modality: PSMA PET/CT | tracer: [18F]PSMA-1007 | view: axial
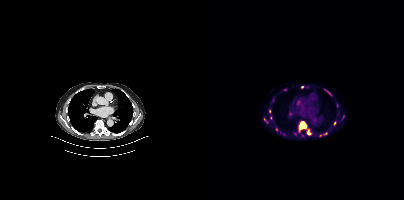
Coordinates are pixels of the whole 404×200 image, on the PET (right) panel. (showing 9 of 11 foci) PSMA-avid tumor lesion bounding boxes (x1, y1, x2, y2): x1=299 y1=122 x2=306 y2=129 | x1=324 y1=89 x2=331 y2=95. Small PSMA-avid foci (2 to 4 PET voxels across) near (center x, center y): (308, 133) | (269, 111) | (325, 133) | (264, 119) | (334, 123) | (302, 86) | (320, 135).